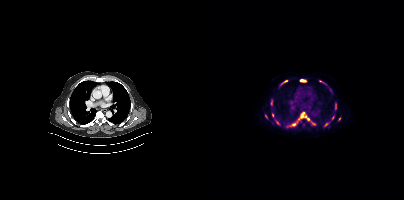
{"modality":"PSMA PET/CT","view":"axial","tracer":"[18F]PSMA-1007","image_size":[404,200],"boxes_on":"pet_panel","coord_format":"x0,y0,x1,y1","partial":true,"lesion_bboxes":[[300,79,305,81],[271,100,272,105],[335,103,336,108],[275,120,279,124],[265,114,267,118],[319,80,323,82]],"small_foci_centers":[[293,124],[285,81],[300,117],[272,114],[303,113],[333,117],[308,118],[339,118],[325,124]]}